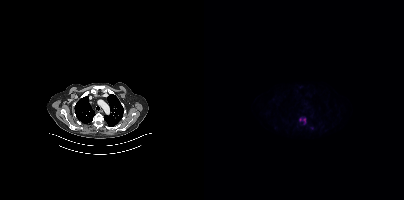
Two-panel axial: CT | PSMA PET, 18F tracer. Acquired on Siemens Biograph mCT Flow 20. PET matrix 200×200, 4.1 mm in-plane voxel size. Coordinates are pixels of the whole 404×200 image, on the PET (right) panel. (showing 1 of 2 foci) PSMA-avid tumor lesion bounding box (x0, y0)-(x1, y1): (299, 117)-(306, 123).